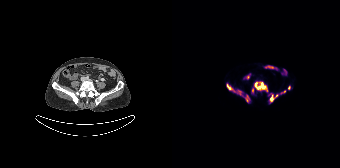
Findings: Coordinates are pixels of the whole 340×168 image, on the PET (right) panel. PSMA-avid tumor lesion bounding boxes (x0, y0)-(x1, y1): (251, 81)-(268, 94) | (268, 93)-(278, 103) | (244, 94)-(250, 102) | (226, 84)-(234, 91) | (238, 90)-(242, 95) | (281, 90)-(285, 93). Small PSMA-avid focus (2 to 4 PET voxels across) near (center x, center y): (289, 87).
Technique: Paired axial CT (left) and PSMA PET (right), [18F]PSMA-1007 tracer. acquired on Siemens Biograph 64-4R TruePoint. slice position z = -1095 mm. PET matrix 168×168, 4.1 mm in-plane voxel size.